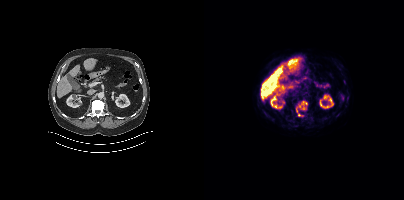
Technique: Paired axial CT (left) and PSMA PET (right), 18F-PSMA tracer. acquired on Siemens Biograph mCT Flow 20. slice position z = -558 mm.
Findings: Coordinates are pixels of the whole 404×200 image, on the PET (right) panel. (showing 2 of 3 foci) PSMA-avid tumor lesion bounding box (x0, y0)-(x1, y1): (296, 101)-(307, 111). Small PSMA-avid focus (2 to 4 PET voxels across) near (center x, center y): (299, 115).